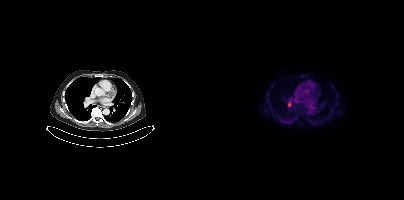
Findings: Coordinates are pixels of the whole 404×200 image, on the PET (right) panel. PSMA-avid tumor lesion bounding box (x0, y0)-(x1, y1): (288, 101)-(291, 106). Small PSMA-avid focus (2 to 4 PET voxels across) near (center x, center y): (309, 106).
- Two-panel axial: CT | PSMA PET, [18F]PSMA-1007 tracer
- PET matrix 200×200, 4.1 mm in-plane voxel size